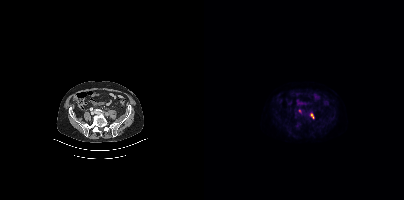
Findings: Coordinates are pixels of the whole 404×200 image, on the PET (right) panel. Small PSMA-avid foci (2 to 4 PET voxels across) near (center x, center y): (311, 114) / (300, 111) / (295, 116).
Technique: Paired axial CT (left) and PSMA PET (right), [18F]PSMA-1007 tracer. slice position z = -716 mm. PET matrix 200×200, 4.1 mm in-plane voxel size.